- Two-panel axial: CT | PSMA PET, 18F-PSMA tracer
- slice position z = -1460 mm
- PET matrix 200×200, 4.1 mm in-plane voxel size
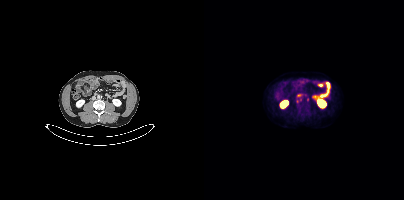
Findings: Coordinates are pixels of the whole 404×200 image, on the PET (right) panel. Small PSMA-avid focus (2 to 4 PET voxels across) near (center x, center y): (307, 99).